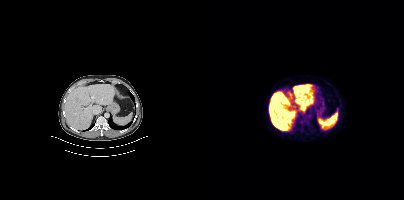
Two-panel axial: CT | PSMA PET, [18F]PSMA-1007 tracer. Acquired on Siemens Biograph mCT Flow 20. No PSMA-avid tumor lesions on this slice.